- de-identified by setting a box covering the face to black before release
- Two-panel axial: CT | PSMA PET, 68Ga-PSMA tracer
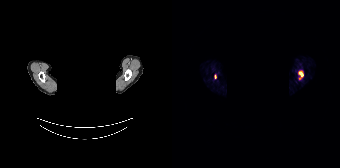
Findings: Coordinates are pixels of the whole 340×168 image, on the PET (right) panel. PSMA-avid tumor lesion bounding box (x0, y0)-(x1, y1): (299, 72)-(302, 76). Small PSMA-avid focus (2 to 4 PET voxels across) near (center x, center y): (215, 76).